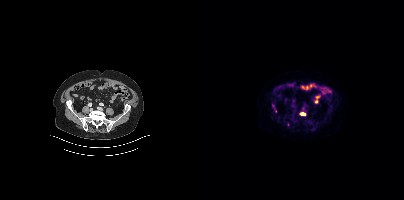
{"modality":"PSMA PET/CT","view":"axial","tracer":"18F-PSMA","image_size":[404,200],"boxes_on":"pet_panel","coord_format":"x0,y0,x1,y1","lesion_bboxes":[[300,112,305,115]],"small_foci_centers":[[275,111]]}